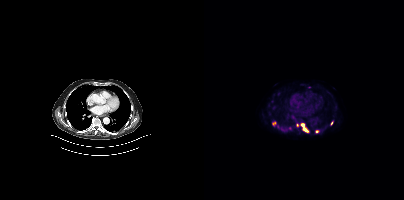
{"modality":"PSMA PET/CT","view":"axial","tracer":"[18F]PSMA-1007","image_size":[404,200],"boxes_on":"pet_panel","coord_format":"x0,y0,x1,y1","partial":true,"lesion_bboxes":[[301,124,308,132]],"small_foci_centers":[[316,131],[274,123],[331,123],[297,124],[288,128]]}